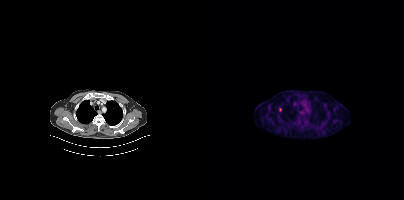
Coordinates are pixels of the whole 404×200 image, on the PET (right) panel. Small PSMA-avid focus (2 to 4 PET voxels across) near (center x, center y): (280, 109).